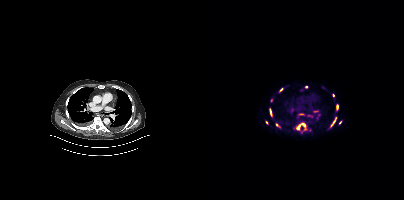
{"modality":"PSMA PET/CT","view":"axial","tracer":"18F","image_size":[404,200],"boxes_on":"pet_panel","coord_format":"x0,y0,x1,y1","partial":true,"lesion_bboxes":[[296,122,307,132],[330,117,336,127],[336,104,338,110],[269,108,272,116],[332,93,334,97],[276,123,280,127]],"small_foci_centers":[[340,122],[306,87],[281,89],[266,122]]}